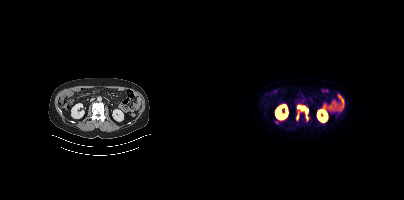
Technique: Two-panel axial: CT | PSMA PET, 18F-PSMA tracer. acquired on Siemens Biograph mCT Flow 20. slice 185 of 444. PET matrix 200×200, 4.1 mm in-plane voxel size.
Findings: Coordinates are pixels of the whole 404×200 image, on the PET (right) panel. PSMA-avid tumor lesion bounding boxes (x0,y0,x1,y1): [297,105,308,119], [297,115,298,119].